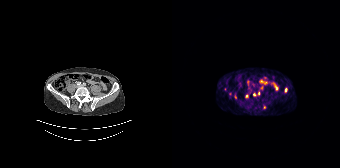
{"image_size":[340,168],"boxes_on":"pet_panel","coord_format":"x0,y0,x1,y1","partial":true,"lesion_bboxes":[[234,94,236,98],[285,88,287,92]],"small_foci_centers":[[230,93],[254,94],[261,88],[246,96],[258,93]],"modality":"PSMA PET/CT","view":"axial","tracer":"68Ga-PSMA"}